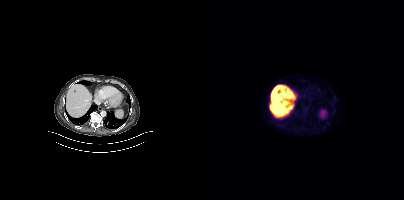
No tumor lesions annotated on this slice.